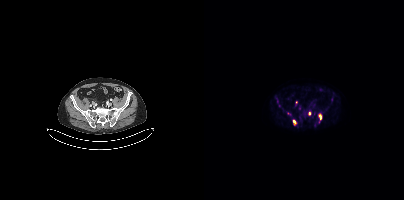
modality: PSMA PET/CT | tracer: [18F]PSMA-1007 | view: axial | PET matrix: 200×200
Coordinates are pixels of the whole 404×200 image, on the PET (right) panel. (showing 4 of 5 foci) PSMA-avid tumor lesion bounding boxes (x0, y0)-(x1, y1): (318, 115)-(321, 119) | (293, 120)-(296, 124). Small PSMA-avid foci (2 to 4 PET voxels across) near (center x, center y): (279, 105) | (309, 113).